Paired axial CT (left) and PSMA PET (right), 18F tracer. Acquired on GE Discovery 690. PET matrix 256×256, 2.7 mm in-plane voxel size.
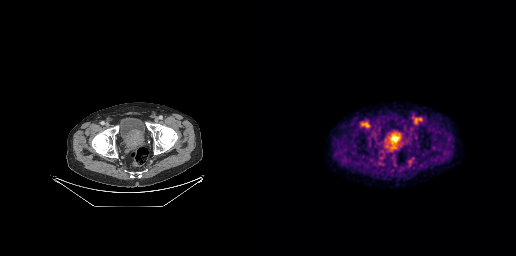
Only PSMA-avid lesion pieces thinner than 2 PET voxels on this slice (not listed).